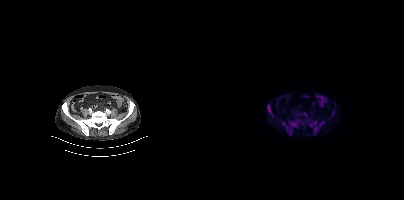
Left: CT. Right: PSMA PET, same axial level, [18F]PSMA-1007 tracer. Coordinates are pixels of the whole 404×200 image, on the PET (right) panel. (showing 6 of 7 foci) PSMA-avid tumor lesion bounding boxes (x0, y0)-(x1, y1): (281, 120)-(300, 134) | (310, 121)-(324, 134) | (267, 105)-(274, 117) | (332, 111)-(334, 115). Small PSMA-avid foci (2 to 4 PET voxels across) near (center x, center y): (305, 113) | (302, 122).